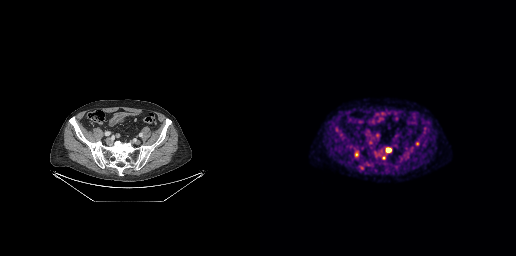
modality: PSMA PET/CT | tracer: [18F]PSMA-1007 | view: axial
Coordinates are pixels of the whole 516×256 image, on the PET (right) panel. PSMA-avid tumor lesion bounding box (x0,y0,x1,y1): [386,148,390,151]. Small PSMA-avid foci (2 to 4 PET voxels across) near (center x, center y): (383, 157) (356, 154) (417, 143).